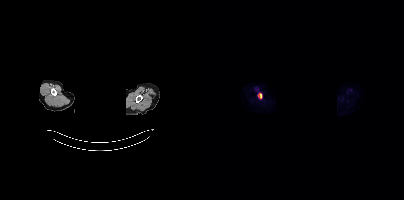
Coordinates are pixels of the whole 404×200 image, on the PET (right) panel. PSMA-avid tumor lesion bounding box (x0,y0,x1,y1): [257,93,262,98].
Head region blanked for anonymization (face removed).